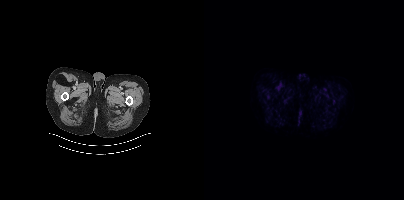
Negative for PSMA-avid disease on this slice. Two-panel axial: CT | PSMA PET, 18F-PSMA tracer. PET matrix 200×200, 4.1 mm in-plane voxel size.